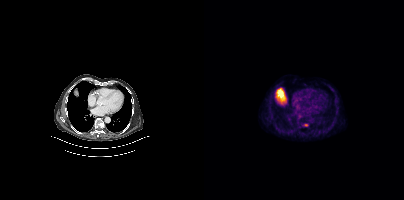
- Paired axial CT (left) and PSMA PET (right), 18F tracer
- acquired on Siemens Biograph mCT Flow 20
- slice position z = -1136 mm
Findings: Only PSMA-avid lesion pieces thinner than 2 PET voxels on this slice (not listed).